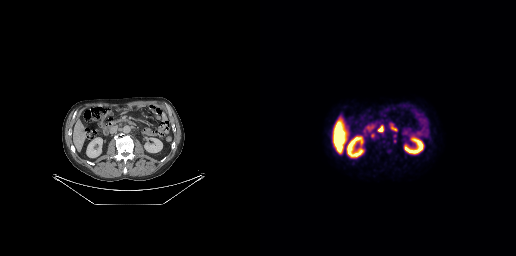
Paired axial CT (left) and PSMA PET (right), [18F]PSMA-1007 tracer. PET matrix 256×256, 2.7 mm in-plane voxel size.
Coordinates are pixels of the whole 516×256 image, on the PET (right) panel. PSMA-avid tumor lesion bounding boxes:
| # | x0 | y0 | x1 | y1 |
|---|---|---|---|---|
| 1 | 377 | 125 | 383 | 132 |
| 2 | 391 | 124 | 397 | 131 |
Small PSMA-avid focus (2 to 4 PET voxels across) near (center x, center y): (373, 136).